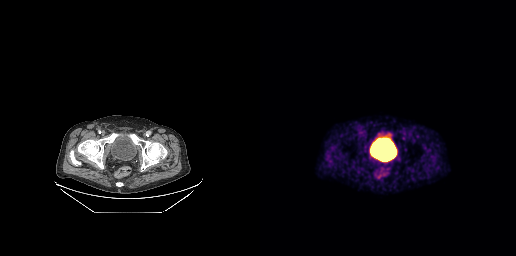
Paired axial CT (left) and PSMA PET (right), [68Ga]Ga-PSMA-11 tracer. Slice 67 of 263. PET matrix 256×256, 2.7 mm in-plane voxel size. No tumor lesions annotated on this slice.